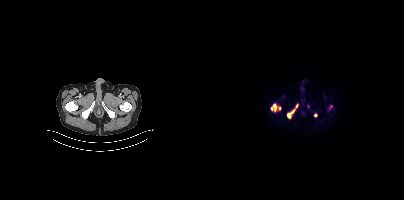
modality: PSMA PET/CT | tracer: 18F-PSMA | view: axial
Coordinates are pixels of the whole 404×200 image, on the PET (right) panel. PSMA-avid tumor lesion bounding boxes (x0,y0,x1,y1): [287,104,298,118] [271,104,280,111]. Small PSMA-avid foci (2 to 4 PET voxels across) near (center x, center y): (315, 114) (330, 106).